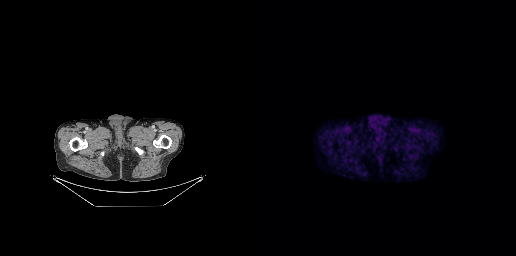
Two-panel axial: CT | PSMA PET, [18F]PSMA-1007 tracer. Acquired on GE Discovery 690. PET matrix 256×256, 2.7 mm in-plane voxel size. No tumor lesions annotated on this slice.